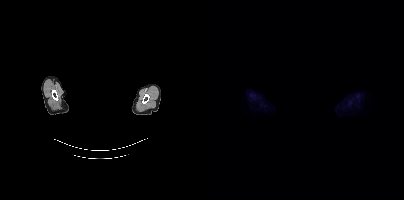
Negative for PSMA-avid disease on this slice. Privacy masking over the head, with the pixels inside a rectangle set to black. Two-panel axial: CT | PSMA PET, 18F-PSMA tracer. Slice 396 of 429. PET matrix 200×200, 4.1 mm in-plane voxel size.